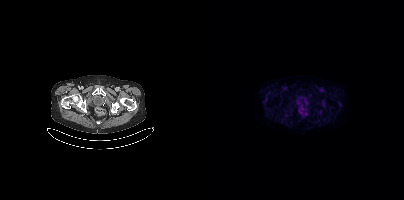
Technique: Two-panel axial: CT | PSMA PET, 18F tracer. acquired on Siemens Biograph mCT Flow 20. slice 59 of 387. PET matrix 200×200, 4.1 mm in-plane voxel size.
Findings: Negative for PSMA-avid disease on this slice.